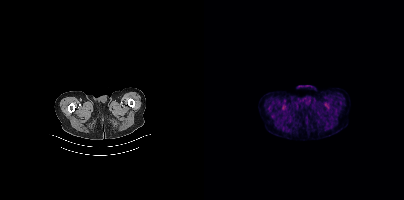
Technique: Paired axial CT (left) and PSMA PET (right), 18F tracer. slice position z = -1506 mm.
Findings: No tumor lesions annotated on this slice.